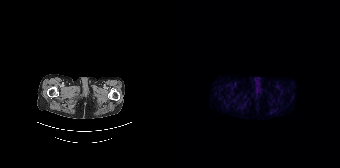
No tumor lesions annotated on this slice. Two-panel axial: CT | PSMA PET, [68Ga]Ga-PSMA-11 tracer.